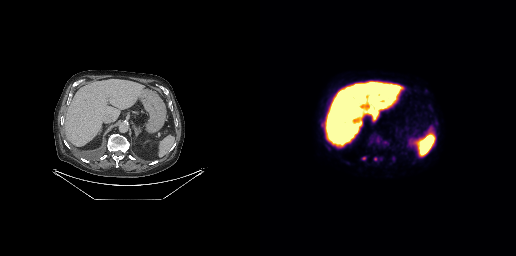
Coordinates are pixels of the whole 516×256 image, on the PET (right) panel. PSMA-avid tumor lesion bounding boxes (x1, y1, x2, y2): x1=321 y1=121 x2=324 y2=128 | x1=326 y1=145 x2=330 y2=149. Small PSMA-avid foci (2 to 4 PET voxels across) near (center x, center y): (364, 158) | (375, 158).